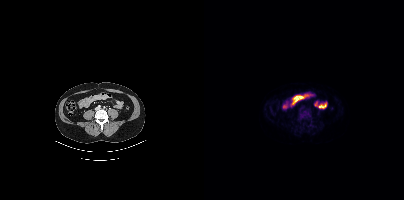
Left: CT. Right: PSMA PET, same axial level, 18F tracer. PET matrix 200×200, 4.1 mm in-plane voxel size. This slice has no annotated PSMA-avid lesion.